Left: CT. Right: PSMA PET, same axial level, 18F tracer. Acquired on Siemens Biograph mCT Flow 20. Slice 102 of 401.
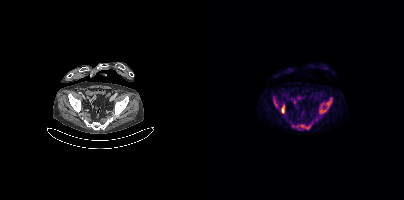
Coordinates are pixels of the whole 404×200 image, on the PET (right) panel. PSMA-avid tumor lesion bounding boxes (partial; 3 more foci not listed):
| # | x0 | y0 | x1 | y1 |
|---|---|---|---|---|
| 1 | 296 | 124 | 310 | 129 |
| 2 | 273 | 96 | 278 | 107 |
| 3 | 281 | 106 | 284 | 113 |
| 4 | 320 | 109 | 325 | 113 |
| 5 | 327 | 101 | 331 | 106 |
Small PSMA-avid focus (2 to 4 PET voxels across) near (center x, center y): (293, 126).